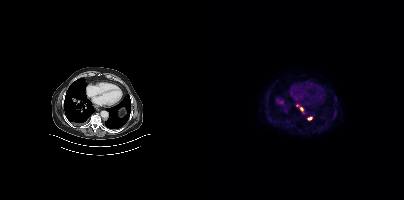
Coordinates are pixels of the whole 404×200 image, on the PET (right) panel. (showing 2 of 3 foci) Small PSMA-avid foci (2 to 4 PET voxels across) near (center x, center y): (309, 118) | (301, 109).
modality: PSMA PET/CT | tracer: 18F-PSMA | view: axial | PET matrix: 200×200